- Two-panel axial: CT | PSMA PET, 18F-PSMA tracer
- PET matrix 200×200, 4.1 mm in-plane voxel size
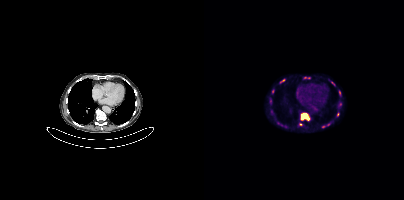
Findings: Coordinates are pixels of the whole 404×200 image, on the PET (right) panel. (showing 9 of 11 foci) PSMA-avid tumor lesion bounding boxes (x0,y0,x1,y1): [301,113,309,120] [280,79,284,82]. Small PSMA-avid foci (2 to 4 PET voxels across) near (center x, center y): (332, 83) (272, 91) (337, 114) (339, 92) (340, 104) (300, 124) (323, 126).